Two-panel axial: CT | PSMA PET, 18F tracer.
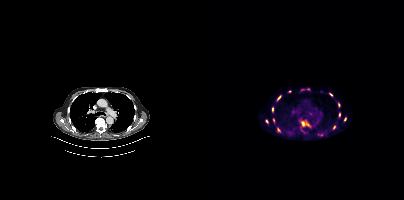
Coordinates are pixels of the whole 404×200 image, on the PET (right) panel. PSMA-avid tumor lesion bounding boxes (partial; 1 more focus not listed):
| # | x0 | y0 | x1 | y1 |
|---|---|---|---|---|
| 1 | 301 | 121 | 310 | 126 |
| 2 | 301 | 88 | 310 | 91 |
| 3 | 338 | 102 | 340 | 107 |
| 4 | 277 | 95 | 280 | 100 |
| 5 | 338 | 112 | 340 | 117 |
| 6 | 272 | 107 | 273 | 111 |
Small PSMA-avid foci (2 to 4 PET voxels across) near (center x, center y): (278, 129); (289, 91); (330, 94); (267, 121); (345, 119); (273, 120).